Technique: Left: CT. Right: PSMA PET, same axial level, 18F tracer. acquired on GE Discovery 690. slice 189 of 263.
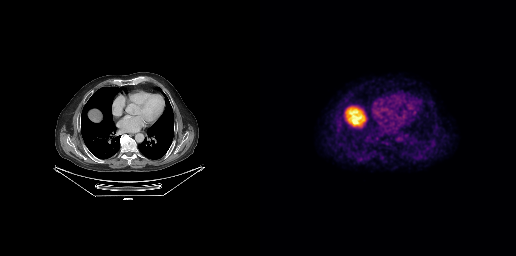
Findings: Negative for PSMA-avid disease on this slice.